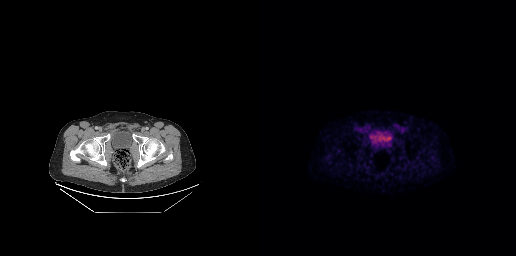
Two-panel axial: CT | PSMA PET, 18F tracer. Slice 50 of 263. PET matrix 256×256, 2.7 mm in-plane voxel size. Coordinates are pixels of the whole 516×256 image, on the PET (right) panel. PSMA-avid tumor lesion bounding box (x0,y0,x1,y1): [369,133,373,138].